Left: CT. Right: PSMA PET, same axial level, [68Ga]Ga-PSMA-11 tracer. Acquired on GE Discovery 690. Slice 135 of 263. PET matrix 256×256, 2.7 mm in-plane voxel size.
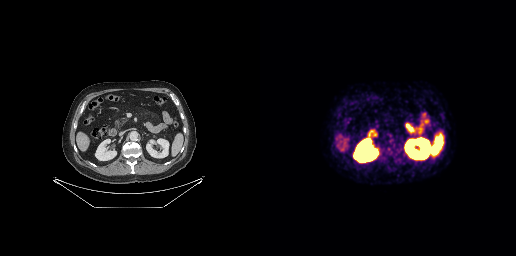
No PSMA-avid tumor lesions on this slice.